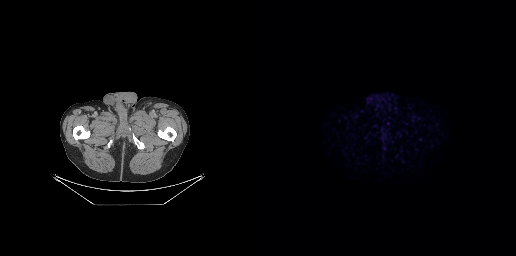
This slice has no annotated PSMA-avid lesion.